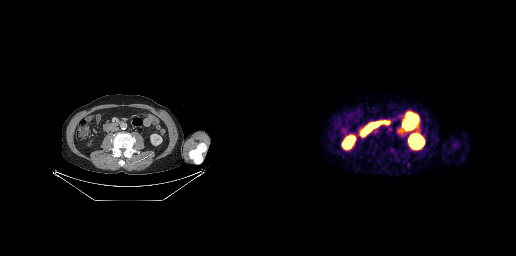
This slice has no annotated PSMA-avid lesion.